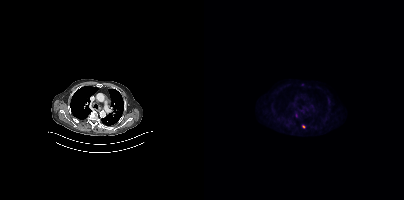
{"modality":"PSMA PET/CT","view":"axial","tracer":"18F","image_size":[404,200],"boxes_on":"pet_panel","coord_format":"x0,y0,x1,y1","lesion_bboxes":[],"small_foci_centers":[[303,126],[296,115]]}